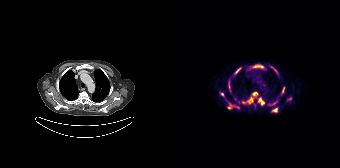
Coordinates are pixels of the whole 340×168 image, on the PET (right) panel. (showing 13 of 16 foci) PSMA-avid tumor lesion bounding boxes (x0, y0)-(x1, y1): (242, 92)-(258, 104) | (227, 103)-(239, 109) | (258, 97)-(264, 105) | (253, 64)-(263, 68) | (271, 107)-(277, 112) | (235, 67)-(241, 74) | (228, 80)-(230, 88) | (282, 87)-(284, 93) | (272, 67)-(277, 73) | (272, 101)-(276, 104). Small PSMA-avid foci (2 to 4 PET voxels across) near (center x, center y): (222, 94) | (289, 98) | (269, 104). Left: CT. Right: PSMA PET, same axial level, 18F tracer. PET matrix 168×168, 4.1 mm in-plane voxel size.